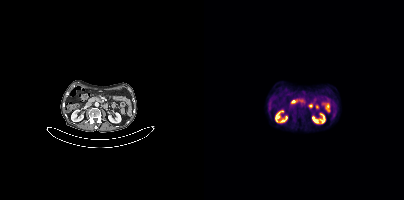
No PSMA-avid tumor lesions on this slice. Left: CT. Right: PSMA PET, same axial level, 18F tracer.